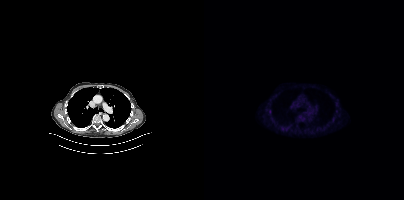
Findings: Negative for PSMA-avid disease on this slice.
- Paired axial CT (left) and PSMA PET (right), 18F tracer
- PET matrix 200×200, 4.1 mm in-plane voxel size